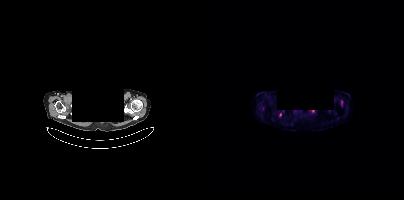
Technique: Paired axial CT (left) and PSMA PET (right), [18F]PSMA-1007 tracer. PET matrix 200×200, 4.1 mm in-plane voxel size.
Note: The head region is masked for de-identification.
Findings: Coordinates are pixels of the whole 404×200 image, on the PET (right) panel. Small PSMA-avid foci (2 to 4 PET voxels across) near (center x, center y): (313, 111) | (280, 114).